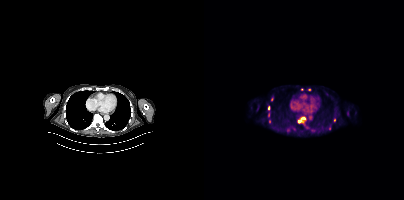
Coordinates are pixels of the whole 404×200 image, on the PET (right) panel. (showing 7 of 9 foci) PSMA-avid tumor lesion bounding box (x0, y0)-(x1, y1): (268, 112)-(269, 117). Small PSMA-avid foci (2 to 4 PET voxels across) near (center x, center y): (268, 107) / (269, 121) / (299, 121) / (303, 117) / (309, 89) / (334, 120).